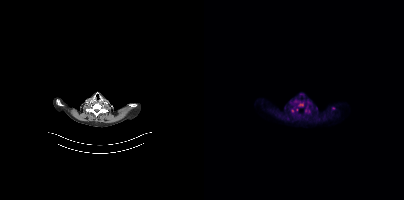
Findings: Coordinates are pixels of the whole 404×200 image, on the PET (right) panel. (showing 1 of 2 foci) Small PSMA-avid focus (2 to 4 PET voxels across) near (center x, center y): (301, 104).
- Paired axial CT (left) and PSMA PET (right), 18F-PSMA tracer
- slice 355 of 421